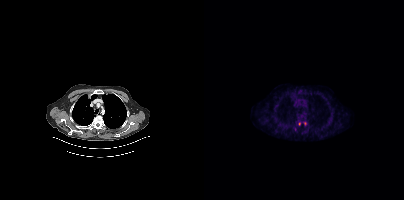
modality: PSMA PET/CT | tracer: [18F]PSMA-1007 | view: axial
Coordinates are pixels of the whole 404×200 image, on the PET (right) panel. Small PSMA-avid foci (2 to 4 PET voxels across) near (center x, center y): (305, 123) (299, 124).